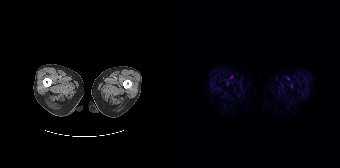
This slice has no annotated PSMA-avid lesion.